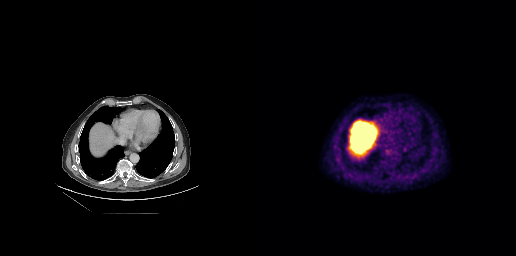
Negative for PSMA-avid disease on this slice. Two-panel axial: CT | PSMA PET, 18F-PSMA tracer. PET matrix 256×256, 2.7 mm in-plane voxel size.